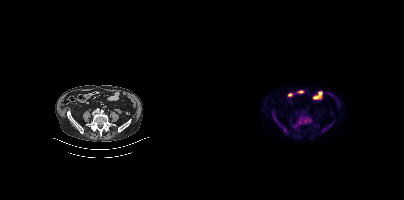
{"modality":"PSMA PET/CT","view":"axial","tracer":"18F","image_size":[404,200],"boxes_on":"pet_panel","coord_format":"x0,y0,x1,y1","lesion_bboxes":[[300,115,309,124],[274,119,286,132]]}